redaction: face masked with black rectangle | modality: PSMA PET/CT | tracer: [18F]PSMA-1007 | view: axial
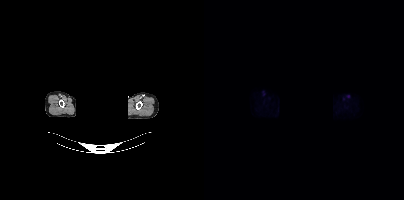
No PSMA-avid tumor lesions on this slice.